An anonymization step blacked out a rectangle over the head in this scan.
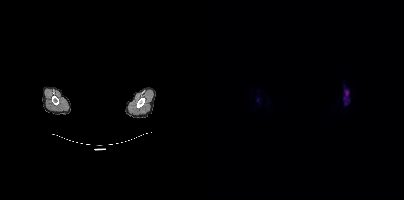
Coordinates are pixels of the whole 404×200 image, on the PET (right) panel. PSMA-avid tumor lesion bounding box (x1, y1, x2, y2): x1=344 y1=90 x2=348 y2=104.